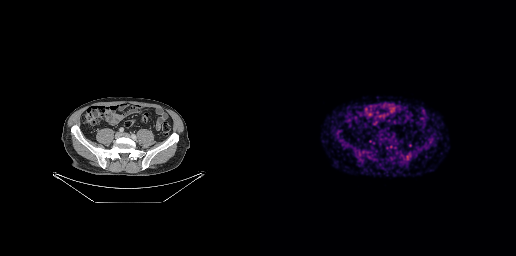
Left: CT. Right: PSMA PET, same axial level, 18F tracer. Slice position z = -627 mm. Negative for PSMA-avid disease on this slice.